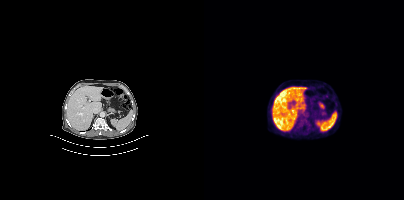
modality: PSMA PET/CT | tracer: 18F | view: axial | PET matrix: 200×200
This slice has no annotated PSMA-avid lesion.